Paired axial CT (left) and PSMA PET (right), [18F]PSMA-1007 tracer. Acquired on Siemens Biograph 64-4R TruePoint. Slice 103 of 195.
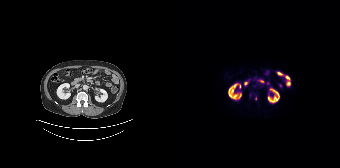
Coordinates are pixels of the whole 340×168 image, on the PET (right) panel. Small PSMA-avid focus (2 to 4 PET voxels across) near (center x, center y): (255, 98).